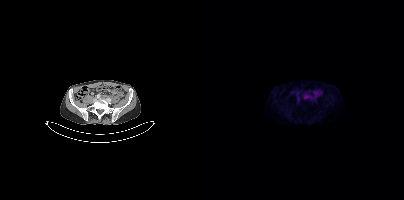
No PSMA-avid tumor lesions on this slice.